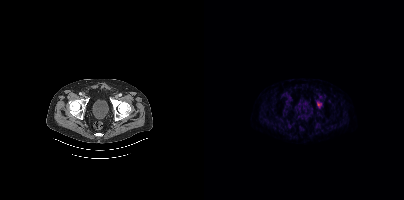
- Two-panel axial: CT | PSMA PET, 18F tracer
- slice position z = -927 mm
- PET matrix 200×200, 4.1 mm in-plane voxel size
Findings: Coordinates are pixels of the whole 404×200 image, on the PET (right) panel. Small PSMA-avid focus (2 to 4 PET voxels across) near (center x, center y): (318, 104).